- Paired axial CT (left) and PSMA PET (right), 18F tracer
- acquired on Siemens Biograph mCT Flow 20
- slice 136 of 407
- PET matrix 200×200, 4.1 mm in-plane voxel size
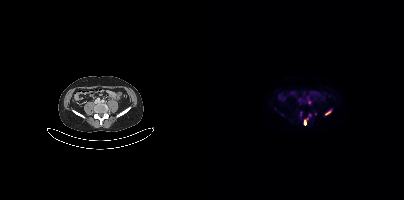
Findings: Coordinates are pixels of the whole 404×200 image, on the PET (right) panel. (showing 3 of 4 foci) PSMA-avid tumor lesion bounding boxes (x1, y1, x2, y2): x1=325 y1=111 x2=330 y2=114; x1=304 y1=120 x2=306 y2=124. Small PSMA-avid focus (2 to 4 PET voxels across) near (center x, center y): (309, 102).